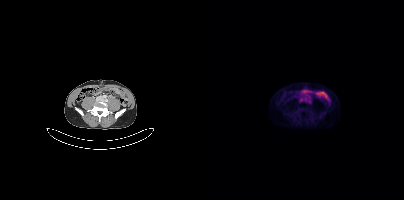
Findings: Coordinates are pixels of the whole 404×200 image, on the PET (right) panel. Small PSMA-avid focus (2 to 4 PET voxels across) near (center x, center y): (311, 111).
Technique: Paired axial CT (left) and PSMA PET (right), 18F tracer.